Technique: Two-panel axial: CT | PSMA PET, 18F-PSMA tracer. acquired on Siemens Biograph mCT Flow 20.
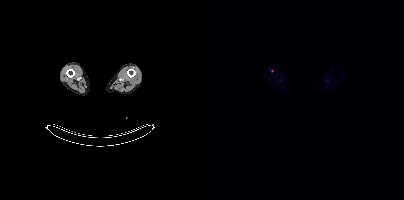
Findings: Only PSMA-avid lesion pieces thinner than 2 PET voxels on this slice (not listed).